modality: PSMA PET/CT | tracer: 18F-PSMA | view: axial | PET matrix: 256×256 | deidentification: face masked with black rectangle
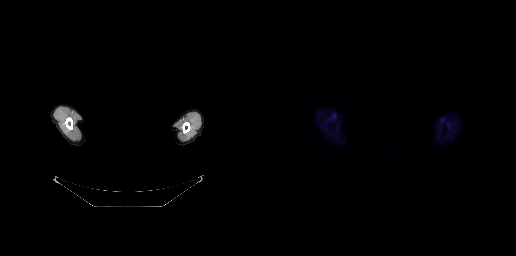
No tumor lesions annotated on this slice.